modality: PSMA PET/CT | tracer: 18F | view: axial
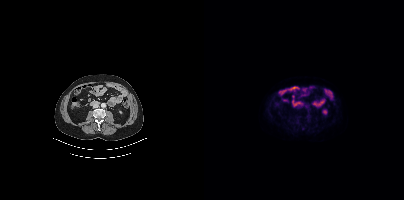
This slice has no annotated PSMA-avid lesion.